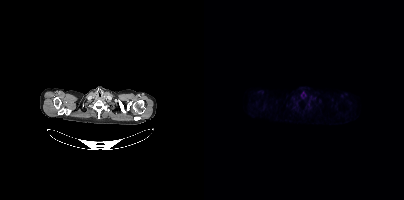
Negative for PSMA-avid disease on this slice.